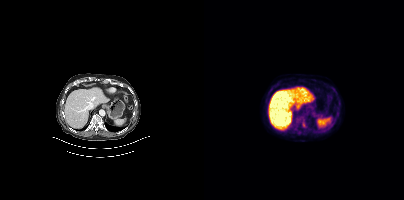
{"modality":"PSMA PET/CT","view":"axial","tracer":"[18F]PSMA-1007","image_size":[404,200],"boxes_on":"pet_panel","coord_format":"x0,y0,x1,y1","lesion_bboxes":[[301,120,306,127]]}